Left: CT. Right: PSMA PET, same axial level, 18F-PSMA tracer. PET matrix 200×200, 4.1 mm in-plane voxel size.
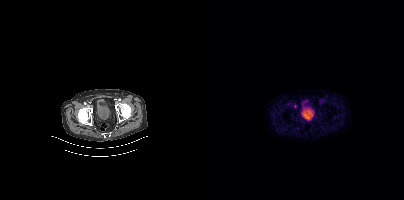
Coordinates are pixels of the whole 404×200 image, on the PET (right) panel. Small PSMA-avid focus (2 to 4 PET voxels across) near (center x, center y): (295, 106).